Two-panel axial: CT | PSMA PET, [18F]PSMA-1007 tracer. Acquired on Siemens Biograph mCT Flow 20.
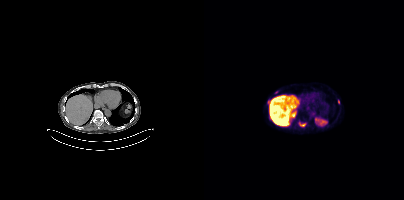
Coordinates are pixels of the whole 404×200 image, on the PET (right) panel. PSMA-avid tumor lesion bounding boxes:
| # | x0 | y0 | x1 | y1 |
|---|---|---|---|---|
| 1 | 299 | 122 | 305 | 126 |
Small PSMA-avid foci (2 to 4 PET voxels across) near (center x, center y): (276, 92); (338, 101); (268, 101).